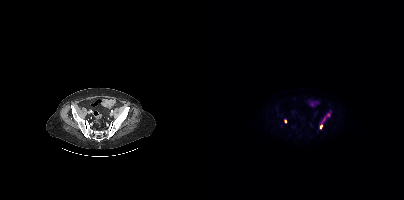
{"modality":"PSMA PET/CT","view":"axial","tracer":"18F-PSMA","image_size":[404,200],"boxes_on":"pet_panel","coord_format":"x0,y0,x1,y1","lesion_bboxes":[[320,113,330,128]],"small_foci_centers":[[285,121]]}